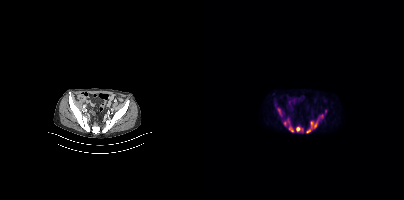
{"modality":"PSMA PET/CT","view":"axial","tracer":"18F","image_size":[404,200],"boxes_on":"pet_panel","coord_format":"x0,y0,x1,y1","partial":true,"lesion_bboxes":[[306,114,323,133],[296,126,302,131],[277,108,281,115],[289,126,293,131]],"small_foci_centers":[[285,123]]}